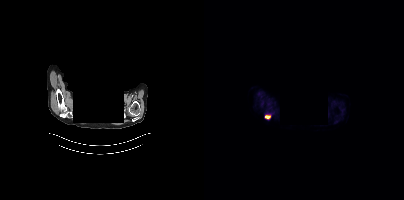
{"modality":"PSMA PET/CT","view":"axial","tracer":"18F","image_size":[404,200],"boxes_on":"pet_panel","coord_format":"x0,y0,x1,y1","redaction":"rectangular block over head set to black","lesion_bboxes":[[265,115,270,118]]}